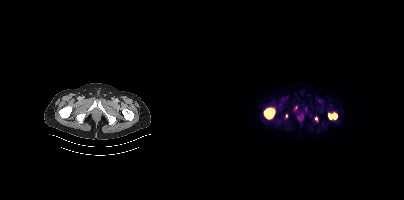
Left: CT. Right: PSMA PET, same axial level, 18F tracer. Acquired on Siemens Biograph mCT Flow 20. Slice 47 of 444. PET matrix 200×200, 4.1 mm in-plane voxel size. Coordinates are pixels of the whole 404×200 image, on the PET (right) panel. PSMA-avid tumor lesion bounding boxes (x0, y0)-(x1, y1): (264, 108)-(274, 118); (328, 113)-(337, 119). Small PSMA-avid foci (2 to 4 PET voxels across) near (center x, center y): (316, 118); (286, 116).